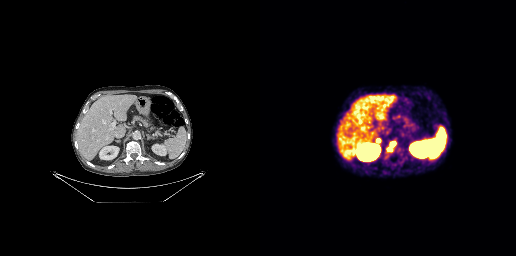
Coordinates are pixels of the whole 516×256 image, on the PET (right) panel. PSMA-avid tumor lesion bounding boxes:
| # | x0 | y0 | x1 | y1 |
|---|---|---|---|---|
| 1 | 387 | 142 | 395 | 151 |
| 2 | 376 | 138 | 380 | 142 |
Paired axial CT (left) and PSMA PET (right), 68Ga-PSMA tracer. Acquired on GE Discovery 690.